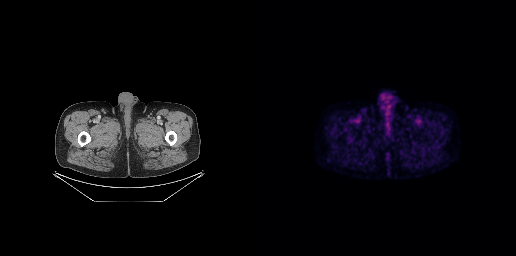
Technique: Left: CT. Right: PSMA PET, same axial level, 18F-PSMA tracer. acquired on GE Discovery 690. slice position z = -988 mm.
Findings: This slice has no annotated PSMA-avid lesion.